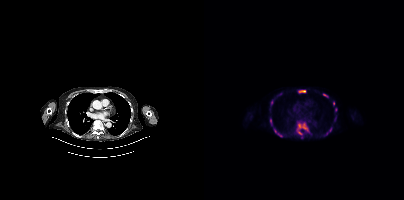
Paired axial CT (left) and PSMA PET (right), 18F tracer. PET matrix 200×200, 4.1 mm in-plane voxel size. Coordinates are pixels of the whole 404×200 image, on the PET (right) panel. PSMA-avid tumor lesion bounding boxes (x0,y0,x1,y1): [296,122,306,138]; [299,90,305,92]; [270,119,272,126]; [278,133,282,137]; [323,94,327,97]; [327,128,331,133]; [271,100,273,104]. Small PSMA-avid foci (2 to 4 PET voxels across) near (center x, center y): (280, 93); (336, 109); (333, 103); (275, 131).